Technique: Left: CT. Right: PSMA PET, same axial level, [18F]PSMA-1007 tracer. slice position z = -1083 mm.
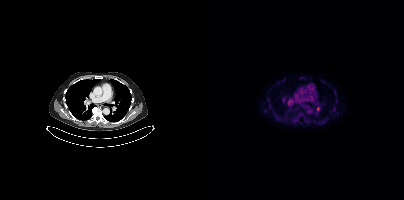
Findings: Coordinates are pixels of the whole 404×200 image, on the PET (right) panel. (showing 2 of 3 foci) PSMA-avid tumor lesion bounding box (x1, y1, x2, y2): x1=288 y1=100 x2=292 y2=103. Small PSMA-avid focus (2 to 4 PET voxels across) near (center x, center y): (318, 108).